Technique: Paired axial CT (left) and PSMA PET (right), 18F-PSMA tracer. acquired on Siemens Biograph mCT Flow 20. slice 344 of 354.
Note: An anonymization step blacked out a rectangle over the head in this scan.
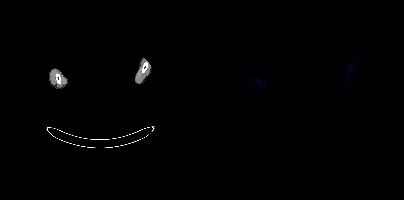
Findings: This slice has no annotated PSMA-avid lesion.